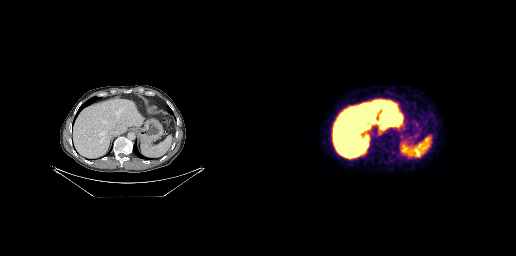
Negative for PSMA-avid disease on this slice.